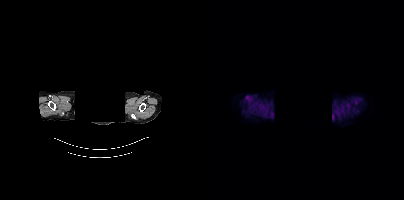
Two-panel axial: CT | PSMA PET, 18F tracer. Slice position z = 522 mm. PET matrix 200×200, 4.1 mm in-plane voxel size. Face de-identified by blanking a block of the head. No tumor lesions annotated on this slice.